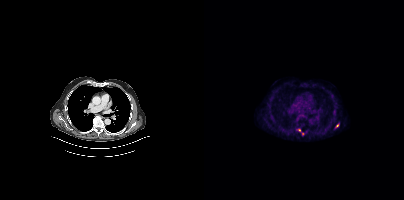
Coordinates are pixels of the whole 404×200 image, on the PET (right) panel. (showing 2 of 3 foci) Small PSMA-avid foci (2 to 4 PET voxels across) near (center x, center y): (299, 129) | (337, 125). Left: CT. Right: PSMA PET, same axial level, 18F tracer. Slice position z = -1092 mm. PET matrix 200×200, 4.1 mm in-plane voxel size.